Technique: Two-panel axial: CT | PSMA PET, [18F]PSMA-1007 tracer. slice 42 of 411. PET matrix 200×200, 4.1 mm in-plane voxel size.
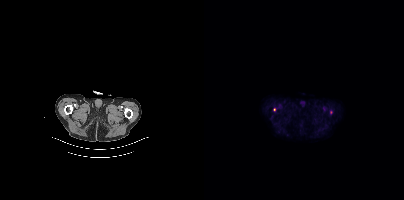
Findings: Coordinates are pixels of the whole 404×200 image, on the PET (right) panel. Small PSMA-avid foci (2 to 4 PET voxels across) near (center x, center y): (274, 109); (330, 112).